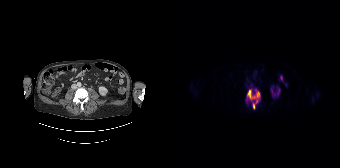
{"modality":"PSMA PET/CT","view":"axial","tracer":"18F","image_size":[340,168],"boxes_on":"pet_panel","coord_format":"x0,y0,x1,y1","lesion_bboxes":[[247,89,260,109]]}